Left: CT. Right: PSMA PET, same axial level, 18F-PSMA tracer. Slice position z = -665 mm. PET matrix 200×200, 4.1 mm in-plane voxel size. An anonymization step blacked out a rectangle over the head in this scan.
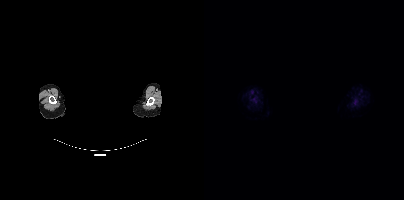
Coordinates are pixels of the whole 404×200 image, on the PET (right) panel. PSMA-avid tumor lesion bounding boxes (x0, y0)-(x1, y1): (252, 98)-(257, 103) | (353, 101)-(357, 105).